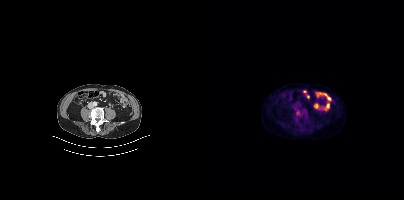
Coordinates are pixels of the whole 404×200 image, on the PET (right) panel. Small PSMA-avid focus (2 to 4 PET voxels across) near (center x, center y): (297, 112).
modality: PSMA PET/CT | tracer: [18F]PSMA-1007 | view: axial | PET matrix: 200×200